Two-panel axial: CT | PSMA PET, 68Ga-PSMA tracer.
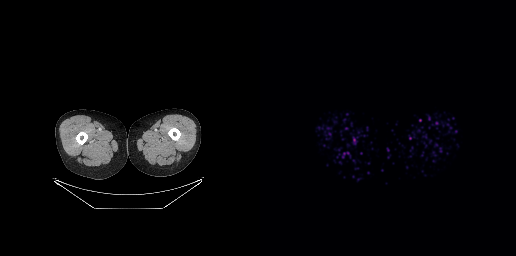
Negative for PSMA-avid disease on this slice.